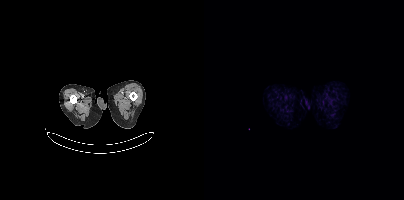
{"modality":"PSMA PET/CT","view":"axial","tracer":"[18F]PSMA-1007","image_size":[404,200],"boxes_on":"pet_panel","coord_format":"x0,y0,x1,y1","psma_avid_lesions":false}